Two-panel axial: CT | PSMA PET, 18F tracer. PET matrix 200×200, 4.1 mm in-plane voxel size.
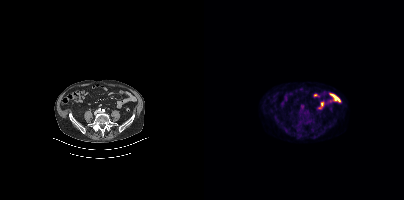
This slice has no annotated PSMA-avid lesion.